- Left: CT. Right: PSMA PET, same axial level, 18F-PSMA tracer
- PET matrix 256×256, 2.7 mm in-plane voxel size
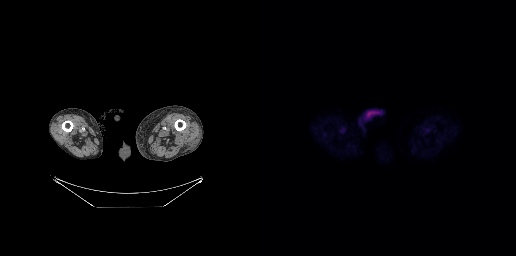
Findings: This slice has no annotated PSMA-avid lesion.